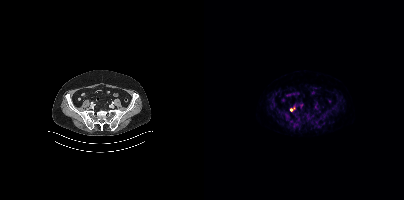
Coordinates are pixels of the whole 404×200 image, on the PET (right) panel. PSMA-avid tumor lesion bounding box (x0,y0,x1,y1): [290,107,294,111].